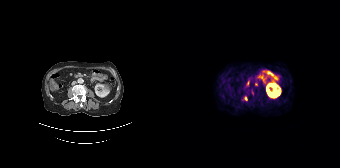
- Two-panel axial: CT | PSMA PET, 68Ga-PSMA tracer
- acquired on Siemens Biograph 64-4R TruePoint
Findings: Coordinates are pixels of the whole 340×168 image, on the PET (right) panel. PSMA-avid tumor lesion bounding box (x1, y1, x2, y2): x1=244 y1=96 x2=247 y2=100. Small PSMA-avid foci (2 to 4 PET voxels across) near (center x, center y): (256, 84) | (248, 82).